Technique: Two-panel axial: CT | PSMA PET, [18F]PSMA-1007 tracer. acquired on Siemens Biograph mCT Flow 20. slice 212 of 401.
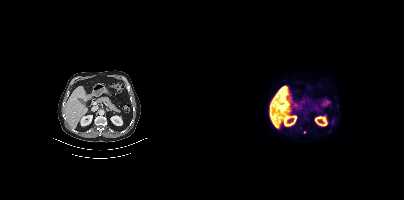
Findings: Coordinates are pixels of the whole 404×200 image, on the PET (right) panel. Small PSMA-avid focus (2 to 4 PET voxels across) near (center x, center y): (304, 132).